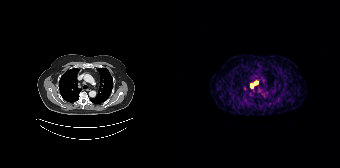
modality: PSMA PET/CT | tracer: 68Ga-PSMA | view: axial
Coordinates are pixels of the whole 340×168 image, on the PET (right) panel. PSMA-avid tumor lesion bounding box (x1, y1, x2, y2): x1=251 y1=83 x2=252 y2=87. Small PSMA-avid focus (2 to 4 PET voxels across) near (center x, center y): (255, 82).